Technique: Left: CT. Right: PSMA PET, same axial level, 18F-PSMA tracer. slice 114 of 401.
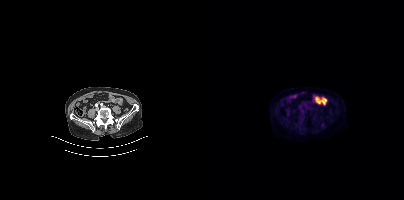
Findings: Coordinates are pixels of the whole 404×200 image, on the PET (right) panel. Small PSMA-avid focus (2 to 4 PET voxels across) near (center x, center y): (322, 123).